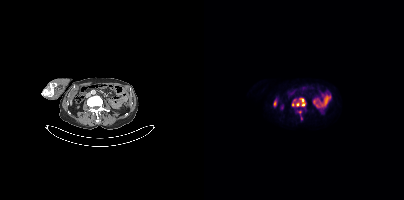
Findings: Coordinates are pixels of the whole 404×200 image, on the PET (right) panel. (showing 2 of 3 foci) PSMA-avid tumor lesion bounding boxes (x0, y0)-(x1, y1): (292, 98)-(305, 106) | (298, 110)-(301, 114).
- Left: CT. Right: PSMA PET, same axial level, [18F]PSMA-1007 tracer
- acquired on Siemens Biograph mCT Flow 20
- PET matrix 200×200, 4.1 mm in-plane voxel size